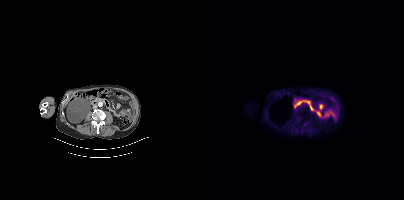
No tumor lesions annotated on this slice.